- Two-panel axial: CT | PSMA PET, 18F-PSMA tracer
- acquired on Siemens Biograph 64-4R TruePoint
- slice position z = -1142 mm
- PET matrix 168×168, 4.1 mm in-plane voxel size
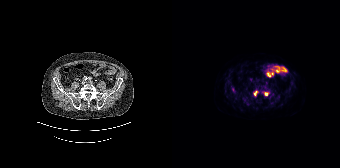
Findings: Coordinates are pixels of the whole 340×168 image, on the PET (right) panel. (showing 2 of 3 foci) PSMA-avid tumor lesion bounding boxes (x1, y1, x2, y2): x1=262 y1=91 x2=269 y2=96 / x1=253 y1=90 x2=258 y2=96.